- Paired axial CT (left) and PSMA PET (right), [18F]PSMA-1007 tracer
- slice position z = -78 mm
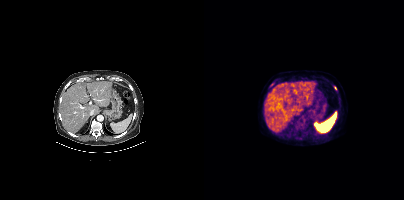
Findings: Coordinates are pixels of the whole 404×200 image, on the PET (right) panel. Small PSMA-avid foci (2 to 4 PET voxels across) near (center x, center y): (271, 84); (335, 88).